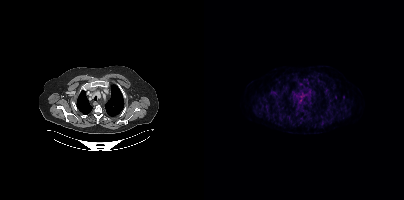
modality: PSMA PET/CT | tracer: 18F | view: axial | PET matrix: 200×200
This slice has no annotated PSMA-avid lesion.